Paired axial CT (left) and PSMA PET (right), [68Ga]Ga-PSMA-11 tracer.
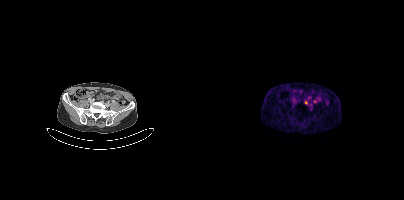
Coordinates are pixels of the whole 404×200 image, on the PET (right) panel. Small PSMA-avid focus (2 to 4 PET voxels across) near (center x, center y): (305, 101).